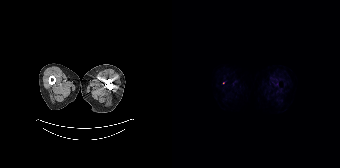
Coordinates are pixels of the whole 340×168 image, on the PET (right) panel. Small PSMA-avid focus (2 to 4 PET voxels across) near (center x, center y): (223, 82).